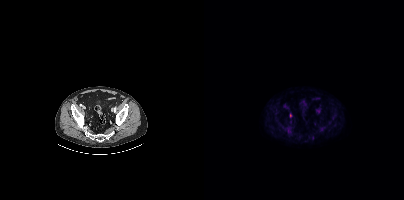
Technique: Paired axial CT (left) and PSMA PET (right), [18F]PSMA-1007 tracer. PET matrix 200×200, 4.1 mm in-plane voxel size.
Findings: Only PSMA-avid lesion pieces thinner than 2 PET voxels on this slice (not listed).